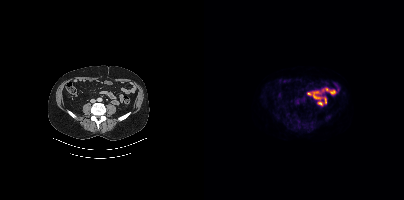
Left: CT. Right: PSMA PET, same axial level, 18F-PSMA tracer. Acquired on Siemens Biograph mCT Flow 20. Slice 174 of 464. Coordinates are pixels of the whole 404×200 image, on the PET (right) panel. (showing 1 of 2 foci) Small PSMA-avid focus (2 to 4 PET voxels across) near (center x, center y): (325, 118).